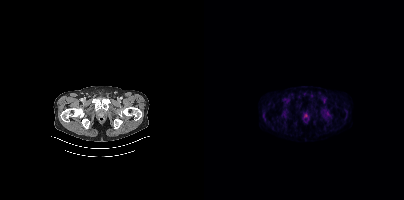
- Two-panel axial: CT | PSMA PET, 68Ga tracer
- slice position z = -1637 mm
Findings: Only PSMA-avid lesion pieces thinner than 2 PET voxels on this slice (not listed).